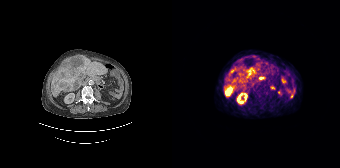
Coordinates are pixels of the whole 340×168 image, on the PET (right) panel. PSMA-avid tumor lesion bounding boxes (x1, y1, x2, y2): x1=224 y1=84 x2=233 y2=96 / x1=248 y1=67 x2=255 y2=74 / x1=236 y1=68 x2=242 y2=74 / x1=240 y1=77 x2=245 y2=82 / x1=232 y1=78 x2=237 y2=83 / x1=230 y1=68 x2=234 y2=73.